Two-panel axial: CT | PSMA PET, 18F tracer. Acquired on Siemens Biograph mCT Flow 20. Slice position z = 34 mm. PET matrix 200×200, 4.1 mm in-plane voxel size.
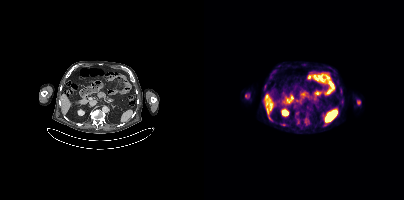
Coordinates are pixels of the whole 404×200 image, on the PET (right) panel. PSMA-avid tumor lesion bounding boxes (partial; 1 more focus not listed):
| # | x0 | y0 | x1 | y1 |
|---|---|---|---|---|
| 1 | 245 | 94 | 249 | 97 |
| 2 | 281 | 123 | 286 | 126 |